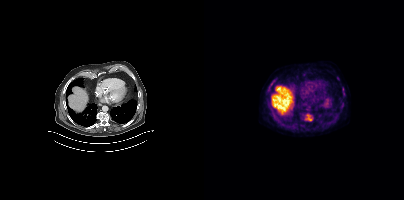
Technique: Two-panel axial: CT | PSMA PET, 18F-PSMA tracer.
Findings: Coordinates are pixels of the whole 404×200 image, on the PET (right) panel. (showing 2 of 3 foci) PSMA-avid tumor lesion bounding box (x0, y0)-(x1, y1): (305, 114)-(312, 121). Small PSMA-avid focus (2 to 4 PET voxels across) near (center x, center y): (271, 83).